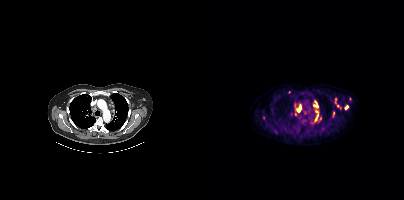
Coordinates are pixels of the whole 404×200 image, on the PET (right) panel. (showing 13 of 14 foci) PSMA-avid tumor lesion bounding boxes (x0,y0,x1,y1): [295,104,301,116] [311,113,318,124] [313,100,317,107] [332,111,334,117] [337,105,341,109] [345,105,348,109] [335,98,336,103]. Small PSMA-avid foci (2 to 4 PET voxels across) near (center x, center y): (316, 111) (320, 118) (289, 92) (304, 112) (263, 117) (350, 98).